Paired axial CT (left) and PSMA PET (right), [68Ga]Ga-PSMA-11 tracer. Acquired on Siemens Biograph mCT Flow 20. Slice position z = -1762 mm.
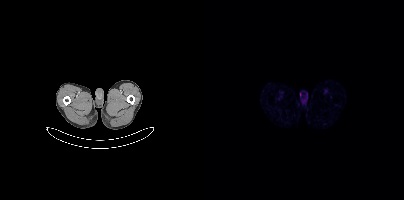
This slice has no annotated PSMA-avid lesion.